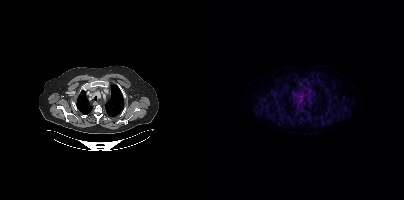
Two-panel axial: CT | PSMA PET, [18F]PSMA-1007 tracer. PET matrix 200×200, 4.1 mm in-plane voxel size. This slice has no annotated PSMA-avid lesion.